Technique: Paired axial CT (left) and PSMA PET (right), [18F]PSMA-1007 tracer. slice position z = -788 mm.
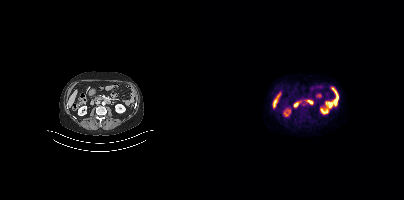
Findings: No PSMA-avid tumor lesions on this slice.